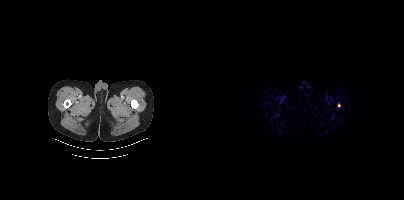
- Left: CT. Right: PSMA PET, same axial level, 18F-PSMA tracer
- acquired on Siemens Biograph mCT Flow 20
- slice position z = -1110 mm
Findings: Coordinates are pixels of the whole 404×200 image, on the PET (right) panel. PSMA-avid tumor lesion bounding box (x0, y0)-(x1, y1): (338, 103)-(340, 107).